Two-panel axial: CT | PSMA PET, [18F]PSMA-1007 tracer. Slice position z = 210 mm. PET matrix 200×200, 4.1 mm in-plane voxel size.
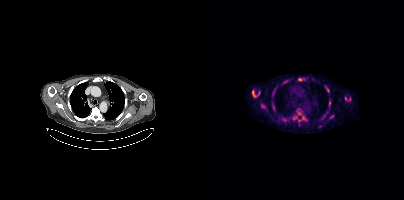
Coordinates are pixels of the whole 404×200 image, on the PET (right) panel. (showing 11 of 15 foci) PSMA-avid tumor lesion bounding boxes (x0, y0)-(x1, y1): (298, 78)-(303, 81) | (252, 91)-(255, 96) | (329, 101)-(330, 105). Small PSMA-avid foci (2 to 4 PET voxels across) near (center x, center y): (303, 117) | (299, 113) | (331, 117) | (323, 116) | (328, 90) | (345, 98) | (294, 118) | (299, 120).